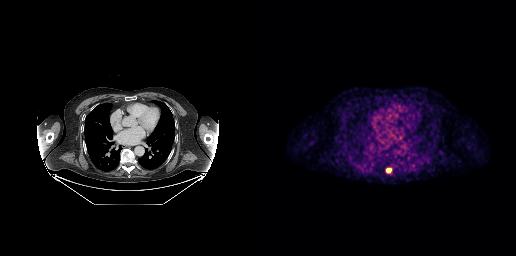
Coordinates are pixels of the whole 516×256 image, on the PET (right) panel. PSMA-avid tumor lesion bounding box (x0, y0)-(x1, y1): (385, 167)-(392, 173). Left: CT. Right: PSMA PET, same axial level, [18F]PSMA-1007 tracer. Slice 185 of 263. PET matrix 256×256, 2.7 mm in-plane voxel size.